Left: CT. Right: PSMA PET, same axial level, 18F-PSMA tracer. Slice position z = -1061 mm.
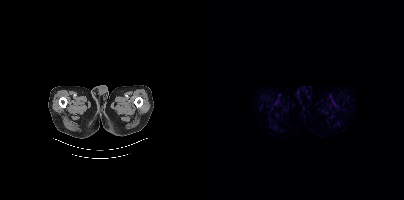
No tumor lesions annotated on this slice.